Technique: Paired axial CT (left) and PSMA PET (right), 68Ga tracer. slice 91 of 195. PET matrix 168×168, 4.1 mm in-plane voxel size.
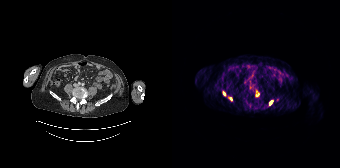
Findings: Coordinates are pixels of the whole 340×168 image, on the PET (right) panel. (showing 3 of 4 foci) Small PSMA-avid foci (2 to 4 PET voxels across) near (center x, center y): (271, 102) / (224, 94) / (230, 98).